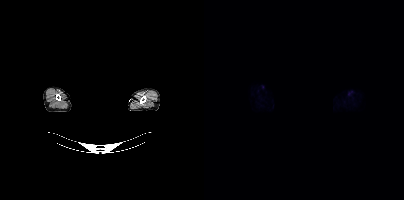
No tumor lesions annotated on this slice.
Face de-identified by blanking a block of the head.